Left: CT. Right: PSMA PET, same axial level, 18F tracer.
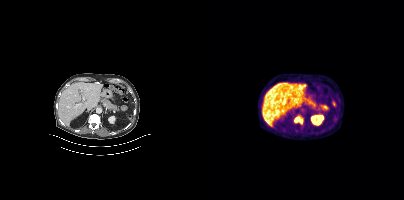
Coordinates are pixels of the whole 404×200 image, on the PET (right) panel. PSMA-avid tumor lesion bounding box (x0, y0)-(x1, y1): (294, 117)-(302, 123).